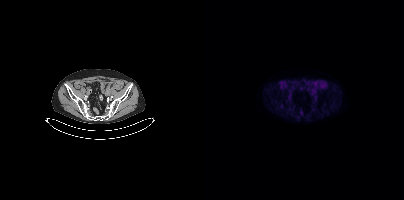
No tumor lesions annotated on this slice.